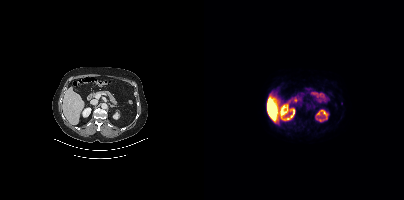
Only PSMA-avid lesion pieces thinner than 2 PET voxels on this slice (not listed).